Technique: Paired axial CT (left) and PSMA PET (right), 68Ga-PSMA tracer. PET matrix 256×256, 2.7 mm in-plane voxel size.
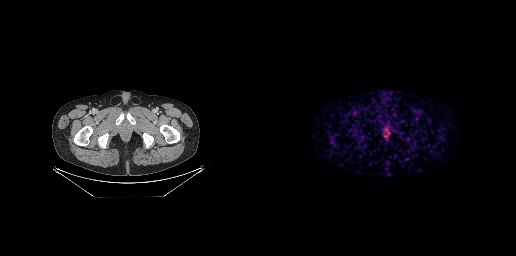
Findings: Negative for PSMA-avid disease on this slice.